Left: CT. Right: PSMA PET, same axial level, 18F tracer. Acquired on Siemens Biograph mCT Flow 20. Slice position z = -625 mm. PET matrix 200×200, 4.1 mm in-plane voxel size.
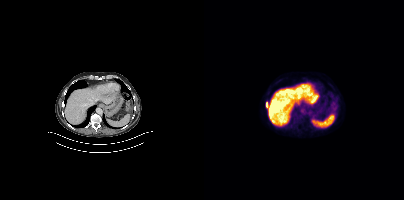
Coordinates are pixels of the whole 404×200 image, on the PET (right) panel. PSMA-avid tumor lesion bounding boxes:
| # | x0 | y0 | x1 | y1 |
|---|---|---|---|---|
| 1 | 266 | 102 | 267 | 107 |